A rectangular block over the head has been blanked out for de-identification. Two-panel axial: CT | PSMA PET, [68Ga]Ga-PSMA-11 tracer. Acquired on Siemens Biograph mCT Flow 20. Slice position z = -1066 mm. PET matrix 200×200, 4.1 mm in-plane voxel size.
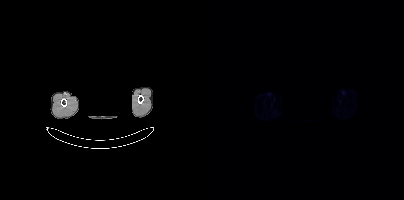
No tumor lesions annotated on this slice.